Technique: Paired axial CT (left) and PSMA PET (right), [18F]PSMA-1007 tracer. slice 13 of 299. PET matrix 256×256, 2.7 mm in-plane voxel size.
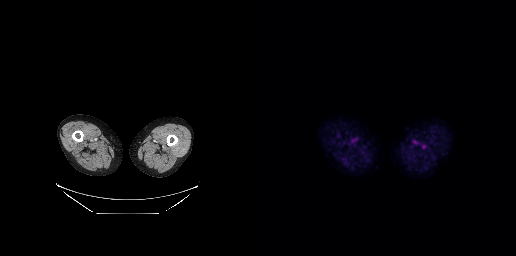
Findings: No tumor lesions annotated on this slice.